Technique: Two-panel axial: CT | PSMA PET, 18F-PSMA tracer.
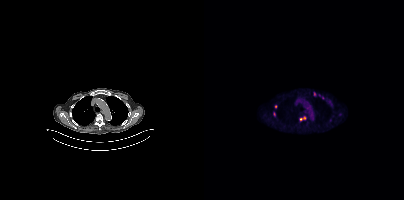
Findings: Coordinates are pixels of the whole 404×200 image, on the PET (right) panel. (showing 6 of 7 foci) PSMA-avid tumor lesion bounding box (x0, y0)-(x1, y1): (299, 116)-(306, 121). Small PSMA-avid foci (2 to 4 PET voxels across) near (center x, center y): (314, 93) / (275, 106) / (274, 114) / (322, 97) / (330, 120).